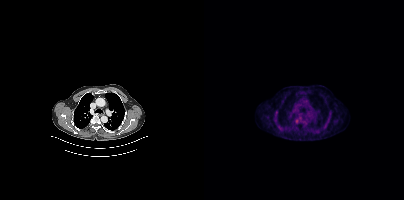
modality: PSMA PET/CT | tracer: 18F-PSMA | view: axial
Coordinates are pixels of the whole 404×200 image, on the PET (right) panel. Small PSMA-avid focus (2 to 4 PET voxels across) near (center x, center y): (297, 121).